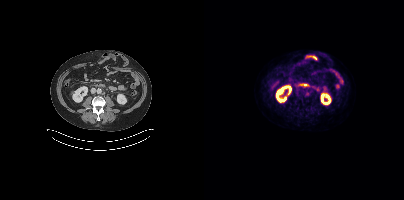
Coordinates are pixels of the whole 404×200 image, on the PET (right) panel. PSMA-avid tumor lesion bounding box (x1, y1, x2, y2): x1=305 y1=91 x2=309 y2=95.